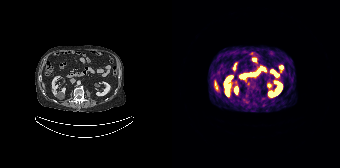
{"modality":"PSMA PET/CT","view":"axial","tracer":"68Ga-PSMA","image_size":[340,168],"boxes_on":"pet_panel","coord_format":"x0,y0,x1,y1","psma_avid_lesions":false}